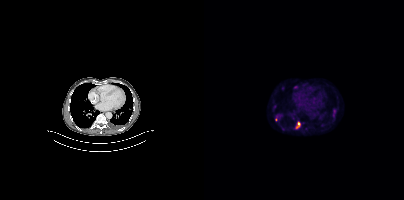
Coordinates are pixels of the whole 404×200 image, on the PET (right) panel. (showing 3 of 6 foci) PSMA-avid tumor lesion bounding boxes (x0, y0)-(x1, y1): (275, 115)-(281, 120) / (296, 122)-(300, 128) / (333, 109)-(336, 113).